Facial anatomy redacted by setting a rectangular region of the head to black. Paired axial CT (left) and PSMA PET (right), [68Ga]Ga-PSMA-11 tracer. Slice position z = -267 mm. PET matrix 200×200, 4.1 mm in-plane voxel size.
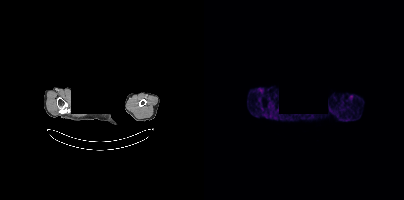
No tumor lesions annotated on this slice.